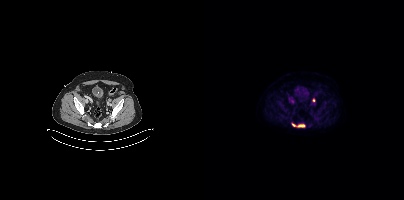
Technique: Two-panel axial: CT | PSMA PET, 18F-PSMA tracer. acquired on Siemens Biograph mCT Flow 20. slice 95 of 389. PET matrix 200×200, 4.1 mm in-plane voxel size.
Findings: Coordinates are pixels of the whole 404×200 image, on the PET (right) panel. PSMA-avid tumor lesion bounding box (x0, y0)-(x1, y1): (292, 123)-(305, 127). Small PSMA-avid focus (2 to 4 PET voxels across) near (center x, center y): (313, 100).